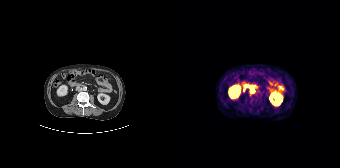
{"modality":"PSMA PET/CT","view":"axial","tracer":"68Ga-PSMA","image_size":[340,168],"boxes_on":"pet_panel","coord_format":"x0,y0,x1,y1","lesion_bboxes":[[248,85,254,93]]}